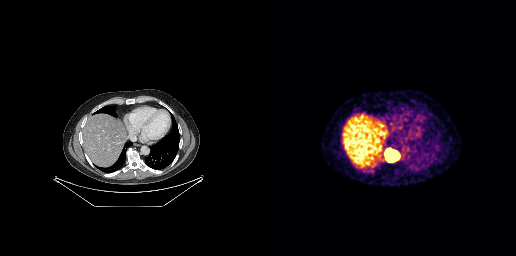
Coordinates are pixels of the whole 516×256 image, on the PET (right) panel. PSMA-avid tumor lesion bounding box (x0, y0)-(x1, y1): (384, 148)-(400, 162).